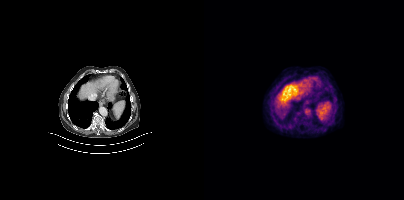
This slice has no annotated PSMA-avid lesion.
modality: PSMA PET/CT | tracer: 18F-PSMA | view: axial